Left: CT. Right: PSMA PET, same axial level, [18F]PSMA-1007 tracer. Slice position z = -678 mm.
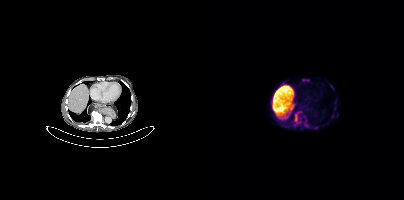
Coordinates are pixels of the whole 404×200 image, on the PET (right) panel. PSMA-avid tumor lesion bounding box (x0,y0,x1,y1): [294,111,301,125]. Small PSMA-avid focus (2 to 4 PET voxels across) near (center x, center y): (306, 125).